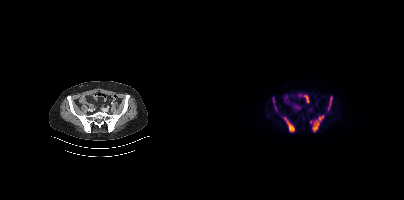
Paired axial CT (left) and PSMA PET (right), [18F]PSMA-1007 tracer. Slice position z = -1410 mm. PET matrix 200×200, 4.1 mm in-plane voxel size.
Coordinates are pixels of the whole 404×200 image, on the PET (right) panel. PSMA-avid tumor lesion bounding boxes:
| # | x0 | y0 | x1 | y1 |
|---|---|---|---|---|
| 1 | 312 | 116 | 323 | 131 |
| 2 | 284 | 118 | 294 | 131 |
| 3 | 328 | 97 | 332 | 109 |
Small PSMA-avid foci (2 to 4 PET voxels across) near (center x, center y): (273, 99); (310, 122); (275, 108).